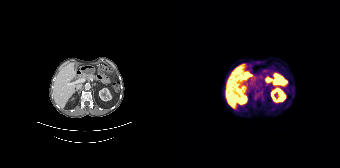
Findings: Coordinates are pixels of the whole 340×168 image, on the PET (right) panel. Small PSMA-avid focus (2 to 4 PET voxels across) near (center x, center y): (255, 95).
- Left: CT. Right: PSMA PET, same axial level, [68Ga]Ga-PSMA-11 tracer